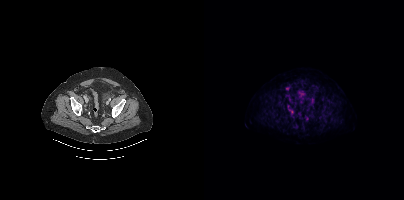
Coordinates are pixels of the whole 404×200 image, on the PET (right) panel. (showing 2 of 3 foci) PSMA-avid tumor lesion bounding box (x0,y0,x1,y1): [288,109,292,112]. Small PSMA-avid focus (2 to 4 PET voxels across) near (center x, center y): (287, 89).